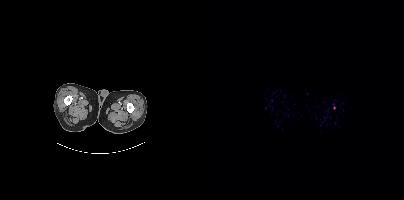
Technique: Left: CT. Right: PSMA PET, same axial level, [18F]PSMA-1007 tracer. PET matrix 200×200, 4.1 mm in-plane voxel size.
Findings: Negative for PSMA-avid disease on this slice.